Technique: Two-panel axial: CT | PSMA PET, 68Ga-PSMA tracer. slice position z = -239 mm.
Note: Any black rectangle over the head is a privacy mask, not anatomy.
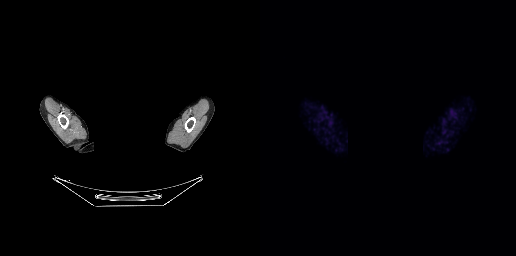
Findings: This slice has no annotated PSMA-avid lesion.